Two-panel axial: CT | PSMA PET, [18F]PSMA-1007 tracer. Slice position z = -1128 mm. PET matrix 200×200, 4.1 mm in-plane voxel size.
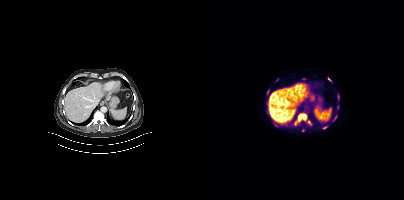
Coordinates are pixels of the whole 404×200 image, on the PET (right) panel. PSMA-avid tumor lesion bounding boxes (partial; 1 more focus not listed):
| # | x0 | y0 | x1 | y1 |
|---|---|---|---|---|
| 1 | 299 | 114 | 306 | 120 |
| 2 | 294 | 122 | 298 | 125 |
| 3 | 338 | 94 | 339 | 99 |
| 4 | 334 | 116 | 336 | 120 |
| 5 | 323 | 126 | 327 | 128 |
| 6 | 267 | 90 | 269 | 94 |
Small PSMA-avid foci (2 to 4 PET voxels across) near (center x, center y): (309, 122); (329, 79).